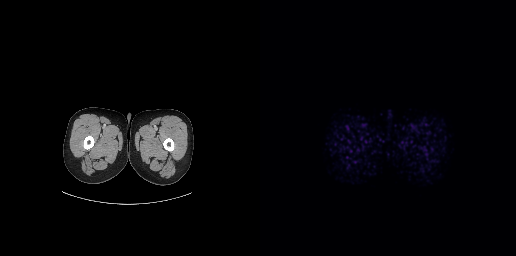
Left: CT. Right: PSMA PET, same axial level, 18F tracer. Acquired on GE Discovery 690. Slice position z = -864 mm. Negative for PSMA-avid disease on this slice.